De-identified by setting a box covering the face to black before release.
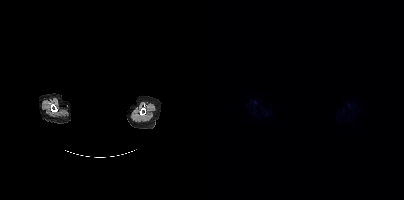
Negative for PSMA-avid disease on this slice.